modality: PSMA PET/CT | tracer: [18F]PSMA-1007 | view: axial | PET matrix: 200×200
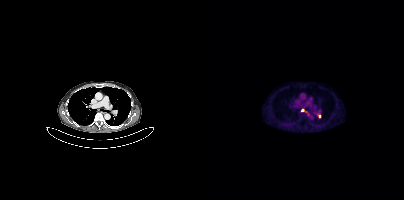
Coordinates are pixels of the whole 404×200 image, on the PET (right) panel. PSMA-avid tumor lesion bounding box (x1, y1, x2, y2): x1=301 y1=108 x2=308 y2=114. Small PSMA-avid focus (2 to 4 PET voxels across) near (center x, center y): (319, 116).